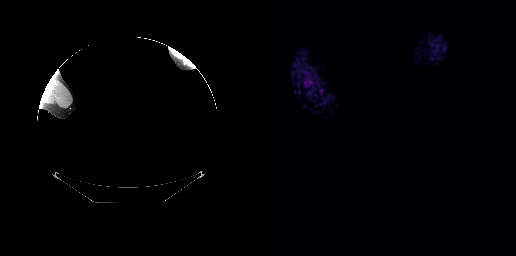
De-identified by setting a box covering the face to black before release. Two-panel axial: CT | PSMA PET, 18F tracer. Negative for PSMA-avid disease on this slice.